- Left: CT. Right: PSMA PET, same axial level, [18F]PSMA-1007 tracer
- acquired on Siemens Biograph mCT Flow 20
- slice position z = -462 mm
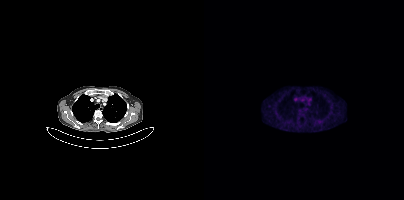
Findings: Negative for PSMA-avid disease on this slice.